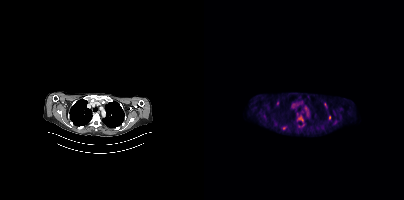
Coordinates are pixels of the whole 404×200 image, on the PET (right) panel. PSMA-avid tumor lesion bounding boxes (x0,y0,x1,y1): [298,116,303,121], [282,126,286,129]. Small PSMA-avid foci (2 to 4 PET voxels across) near (center x, center y): (329, 117), (325, 104).
modality: PSMA PET/CT | tracer: 18F-PSMA | view: axial